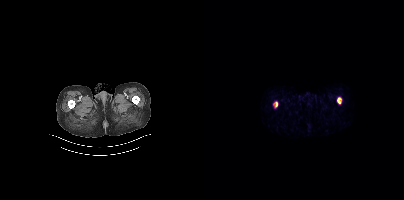
Findings: No tumor lesions annotated on this slice.
- Two-panel axial: CT | PSMA PET, 68Ga-PSMA tracer
- slice 27 of 397